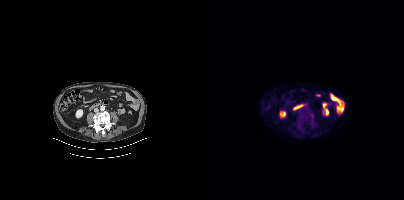
Coordinates are pixels of the whole 404×200 image, on the PET (right) panel. Small PSMA-avid focus (2 to 4 PET voxels across) near (center x, center y): (311, 114).